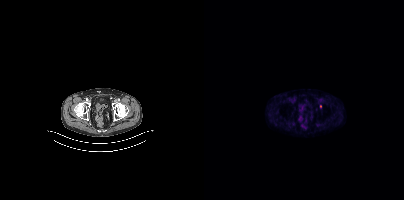
{"modality":"PSMA PET/CT","view":"axial","tracer":"18F","image_size":[404,200],"boxes_on":"pet_panel","coord_format":"x0,y0,x1,y1","lesion_bboxes":[],"small_foci_centers":[[320,106]]}